Two-panel axial: CT | PSMA PET, 18F tracer. Slice position z = -906 mm.
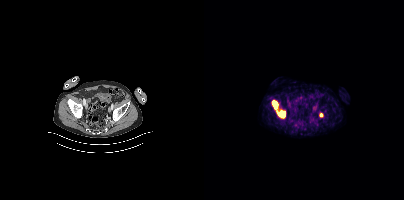
Coordinates are pixels of the whole 404×200 image, on the PET (right) panel. PSMA-avid tumor lesion bounding box (x0,y0,x1,y1): [272,100,285,118]. Small PSMA-avid focus (2 to 4 PET voxels across) near (center x, center y): (321, 115).